Paired axial CT (left) and PSMA PET (right), 18F tracer. PET matrix 200×200, 4.1 mm in-plane voxel size.
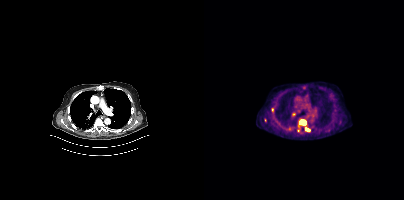
Coordinates are pixels of the whole 404×200 image, on the PET (right) panel. PSMA-avid tumor lesion bounding boxes (x0,y0,x1,y1): [300,120,305,125], [297,128,300,132], [305,128,309,130]. Small PSMA-avid foci (2 to 4 PET voxels across) near (center x, center y): (272, 109), (265, 120).